modality: PSMA PET/CT | tracer: 18F-PSMA | view: axial | PET matrix: 200×200
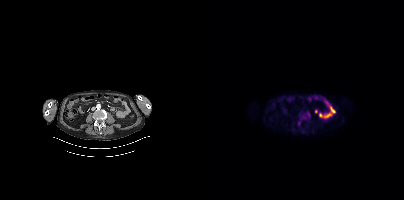
Coordinates are pixels of the whole 404×200 image, on the PET (right) panel. PSMA-avid tumor lesion bounding boxes (x0,y0,x1,y1): [301,114,306,119] [307,112,310,117]. Small PSMA-avid focus (2 to 4 PET voxels across) near (center x, center y): (299, 122).